Two-panel axial: CT | PSMA PET, 18F tracer. Slice 414 of 427. Privacy masking over the head, with the pixels inside a rectangle set to black.
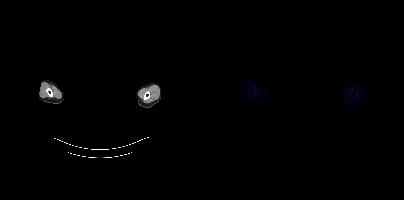
No PSMA-avid tumor lesions on this slice.